Left: CT. Right: PSMA PET, same axial level, [18F]PSMA-1007 tracer. Acquired on Siemens Biograph mCT Flow 20.
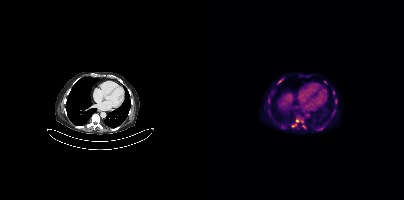
Coordinates are pixels of the whole 404×200 image, on the PET (right) panel. PSMA-avid tumor lesion bounding boxes (partial; 2 more foci not listed):
| # | x0 | y0 | x1 | y1 |
|---|---|---|---|---|
| 1 | 278 | 79 | 282 | 83 |
Small PSMA-avid foci (2 to 4 PET voxels across) near (center x, center y): (297, 120); (293, 125); (333, 92); (303, 126).